Two-panel axial: CT | PSMA PET, 18F tracer. PET matrix 200×200, 4.1 mm in-plane voxel size.
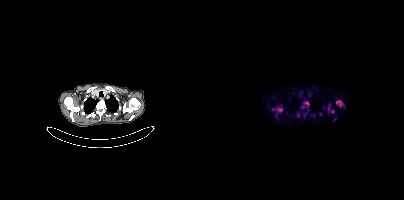
Coordinates are pixels of the whole 404×200 image, on the PET (right) panel. (showing 10 of 15 foci) PSMA-avid tumor lesion bounding boxes (x1, y1, x2, y2): x1=336 y1=100 x2=343 y2=107 / x1=276 y1=107 x2=282 y2=112 / x1=328 y1=103 x2=330 y2=112. Small PSMA-avid foci (2 to 4 PET voxels across) near (center x, center y): (332, 111) / (306, 103) / (303, 107) / (273, 109) / (298, 114) / (320, 113) / (334, 119).